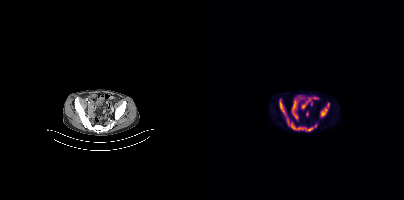
Coordinates are pixels of the whole 404×200 image, on the PET (right) panel. (showing 3 of 4 foci) PSMA-avid tumor lesion bounding boxes (x1, y1, x2, y2): x1=279 y1=99 x2=309 y2=131; x1=320 y1=103 x2=329 y2=115. Small PSMA-avid focus (2 to 4 PET voxels across) near (center x, center y): (316, 124).
modality: PSMA PET/CT | tracer: 18F | view: axial